- Left: CT. Right: PSMA PET, same axial level, 18F tracer
- acquired on Siemens Biograph mCT Flow 20
- slice 60 of 411
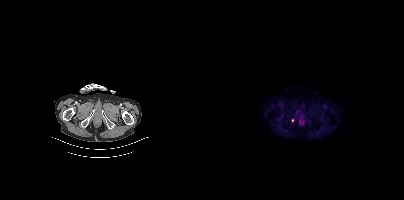
Findings: Coordinates are pixels of the whole 404×200 image, on the PET (right) panel. Small PSMA-avid foci (2 to 4 PET voxels across) near (center x, center y): (292, 120), (297, 111).